- Two-panel axial: CT | PSMA PET, [18F]PSMA-1007 tracer
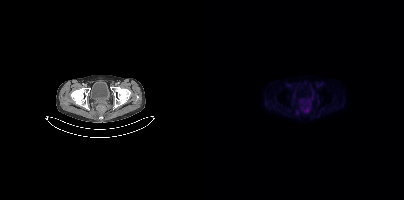
Findings: Coordinates are pixels of the whole 404×200 image, on the PET (right) panel. PSMA-avid tumor lesion bounding box (x0,y0,x1,y1): [305,107,308,112].